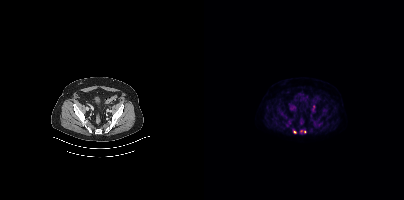
Coordinates are pixels of the whole 404×200 image, on the PET (right) panel. Small PSMA-avid foci (2 to 4 PET voxels across) near (center x, center y): (294, 132); (301, 130); (304, 131).